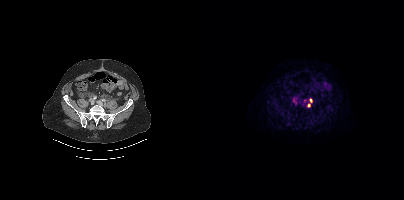
Coordinates are pixels of the whole 404×200 image, on the PET (right) panel. (showing 3 of 4 foci) Small PSMA-avid foci (2 to 4 PET voxels across) near (center x, center y): (310, 100) / (309, 105) / (293, 101).